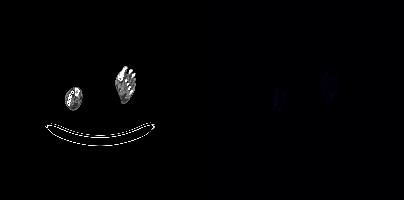
- Two-panel axial: CT | PSMA PET, 18F tracer
Findings: Negative for PSMA-avid disease on this slice.